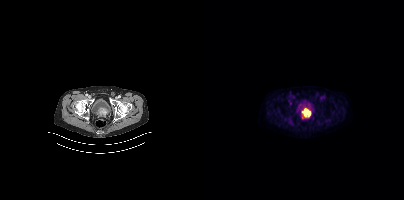
Paired axial CT (left) and PSMA PET (right), 18F-PSMA tracer. Coordinates are pixels of the whole 404×200 image, on the PET (right) panel. PSMA-avid tumor lesion bounding box (x1, y1, x2, y2): x1=302 y1=108 x2=310 y2=118.